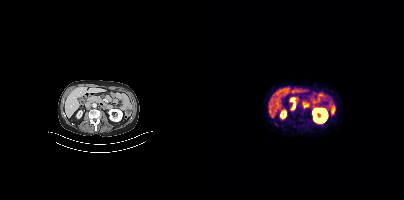
modality: PSMA PET/CT | tracer: 68Ga-PSMA | view: axial | PET matrix: 200×200
Coordinates are pixels of the whole 404×200 image, on the PET (right) panel. (showing 1 of 2 foci) PSMA-avid tumor lesion bounding box (x1, y1, x2, y2): x1=293 y1=104 x2=295 y2=108.